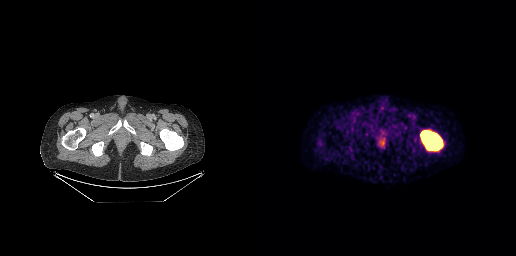
Findings: Coordinates are pixels of the whole 516×256 image, on the PET (right) panel. PSMA-avid tumor lesion bounding box (x1, y1, x2, y2): x1=420 y1=130 x2=442 y2=150.
Technique: Paired axial CT (left) and PSMA PET (right), 68Ga tracer. PET matrix 256×256, 2.7 mm in-plane voxel size.